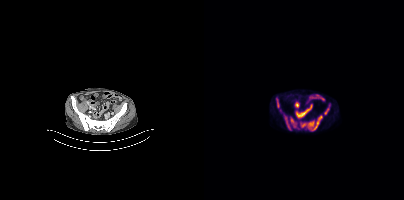
Two-panel axial: CT | PSMA PET, [18F]PSMA-1007 tracer. Slice 103 of 375.
Coordinates are pixels of the whole 404×200 image, on the PET (right) panel. PSMA-avid tumor lesion bounding boxes (partial; 1 more focus not listed):
| # | x0 | y0 | x1 | y1 |
|---|---|---|---|---|
| 1 | 300 | 115 | 322 | 130 |
| 2 | 290 | 117 | 296 | 127 |
| 3 | 284 | 115 | 290 | 128 |
| 4 | 276 | 98 | 279 | 107 |
| 5 | 324 | 108 | 329 | 114 |